Paired axial CT (left) and PSMA PET (right), 68Ga-PSMA tracer. Slice 135 of 409. PET matrix 200×200, 4.1 mm in-plane voxel size.
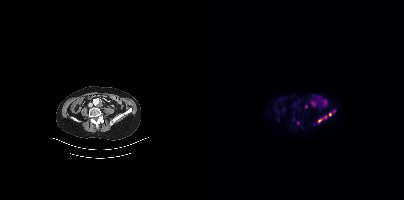
Coordinates are pixels of the whole 404×200 image, on the PET (right) panel. (showing 5 of 6 foci) PSMA-avid tumor lesion bounding box (x0,y0,x1,y1): [329,110,335,115]. Small PSMA-avid foci (2 to 4 PET voxels across) near (center x, center y): (306, 106); (298, 123); (320, 120); (325, 116).